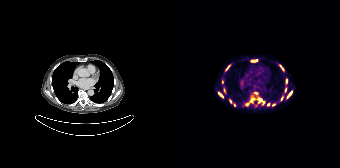
{"image_size":[340,168],"boxes_on":"pet_panel","coord_format":"x0,y0,x1,y1","partial":true,"lesion_bboxes":[[287,91,292,97],[218,92,223,97],[279,65,283,70],[286,79,287,83],[258,99,261,103],[222,80,223,84],[252,60,256,61]],"small_foci_centers":[[247,104],[268,104],[256,92],[230,101],[273,104],[281,99],[228,66],[285,90]],"modality":"PSMA PET/CT","view":"axial","tracer":"68Ga-PSMA"}